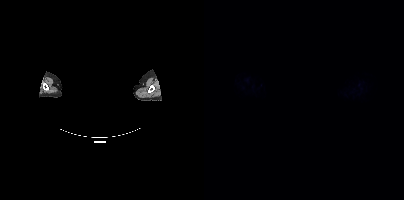
No PSMA-avid tumor lesions on this slice.
Facial anatomy redacted by setting a rectangular region of the head to black.